modality: PSMA PET/CT | tracer: [68Ga]Ga-PSMA-11 | view: axial
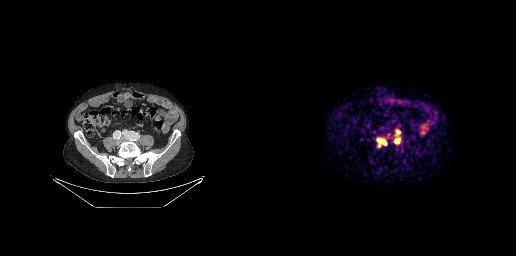
Coordinates are pixels of the whole 516×256 image, on the PET (right) panel. PSMA-avid tumor lesion bounding boxes (x0,y0,x1,y1): [394,129,400,143] [377,138,386,146].